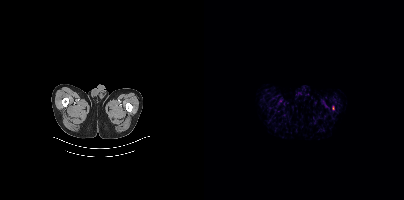
No tumor lesions annotated on this slice. Two-panel axial: CT | PSMA PET, [18F]PSMA-1007 tracer. Acquired on Siemens Biograph mCT Flow 20. PET matrix 200×200, 4.1 mm in-plane voxel size.